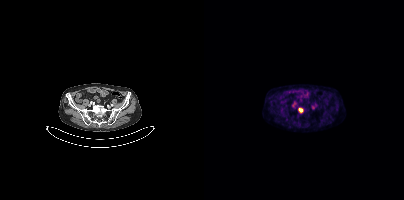
Coordinates are pixels of the whole 404×200 image, on the PET (right) panel. PSMA-avid tumor lesion bounding boxes:
| # | x0 | y0 | x1 | y1 |
|---|---|---|---|---|
| 1 | 298 | 108 | 302 | 112 |
Paired axial CT (left) and PSMA PET (right), [18F]PSMA-1007 tracer.